Two-panel axial: CT | PSMA PET, 68Ga tracer. PET matrix 256×256, 2.7 mm in-plane voxel size.
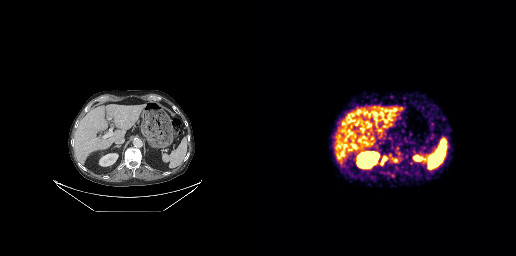
Coordinates are pixels of the whole 516×256 image, on the PET (right) panel. PSMA-avid tumor lesion bounding boxes (x1, y1, x2, y2): x1=379 y1=156 x2=386 y2=165 / x1=395 y1=157 x2=401 y2=161. Small PSMA-avid foci (2 to 4 PET voxels across) near (center x, center y): (392, 159) / (393, 175).